modality: PSMA PET/CT | tracer: 18F-PSMA | view: axial | PET matrix: 200×200
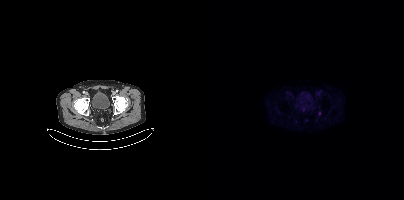
Coordinates are pixels of the whole 404×200 image, on the PET (right) panel. Small PSMA-avid foci (2 to 4 PET voxels across) near (center x, center y): (319, 113); (303, 109).